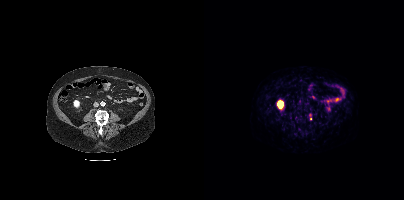
Coordinates are pixels of the whole 404×200 image, on the PET (right) panel. Small PSMA-avid focus (2 to 4 PET voxels across) near (center x, center y): (310, 118).